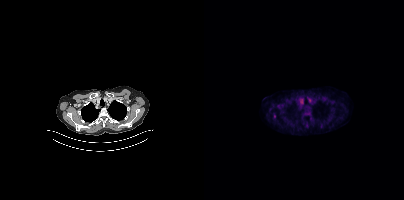
Coordinates are pixels of the whole 404×200 image, on the PET (right) panel. Small PSMA-avid focus (2 to 4 PET voxels across) near (center x, center y): (274, 116).